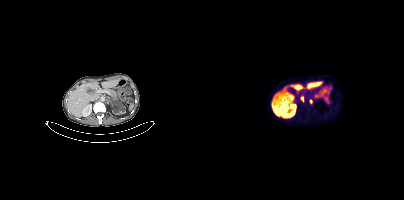
Left: CT. Right: PSMA PET, same axial level, 18F tracer. Coordinates are pixels of the whole 404×200 image, on the PET (right) panel. Small PSMA-avid foci (2 to 4 PET voxels across) near (center x, center y): (310, 101) | (302, 97).